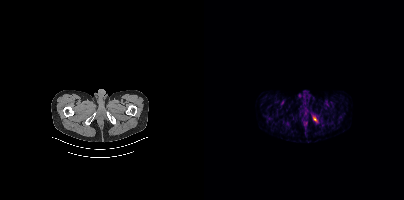
Coordinates are pixels of the whole 404×200 image, on the PET (right) panel. PSMA-avid tumor lesion bounding box (x0,y0,x1,y1): [313,117,316,121].